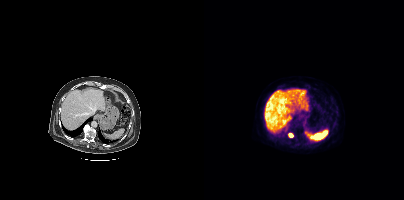
modality: PSMA PET/CT | tracer: 18F-PSMA | view: axial | PET matrix: 200×200
Coordinates are pixels of the whole 404×200 image, on the PET (right) panel. PSMA-avid tumor lesion bounding box (x0,y0,x1,y1): [289,133,292,137].